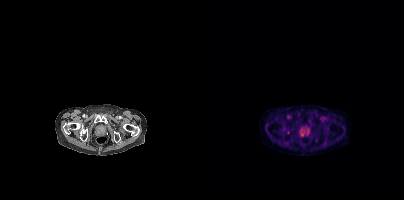
{"image_size":[404,200],"boxes_on":"pet_panel","coord_format":"x0,y0,x1,y1","partial":true,"lesion_bboxes":[],"small_foci_centers":[[288,132],[302,134]],"modality":"PSMA PET/CT","view":"axial","tracer":"18F-PSMA"}